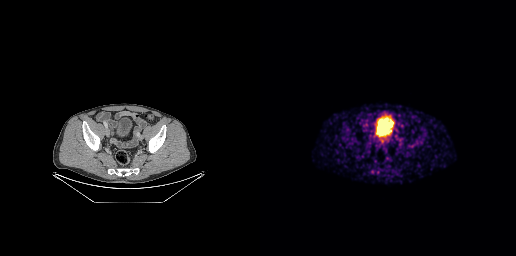
Technique: Left: CT. Right: PSMA PET, same axial level, 18F-PSMA tracer. PET matrix 256×256, 2.7 mm in-plane voxel size.
Findings: Coordinates are pixels of the whole 516×256 image, on the PET (right) panel. Small PSMA-avid foci (2 to 4 PET voxels across) near (center x, center y): (400, 144); (400, 140).